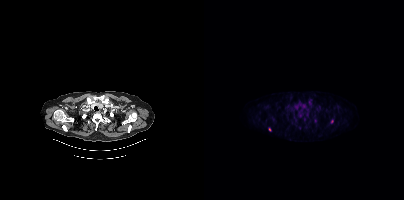
- Paired axial CT (left) and PSMA PET (right), 18F-PSMA tracer
- slice 370 of 450
Findings: Coordinates are pixels of the whole 404×200 image, on the PET (right) panel. (showing 4 of 6 foci) Small PSMA-avid foci (2 to 4 PET voxels across) near (center x, center y): (273, 118) / (332, 121) / (269, 129) / (299, 127).